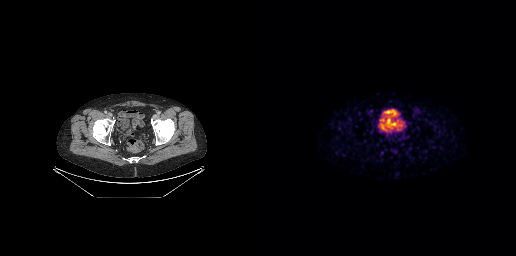
Paired axial CT (left) and PSMA PET (right), 68Ga-PSMA tracer. Slice 90 of 299. This slice has no annotated PSMA-avid lesion.